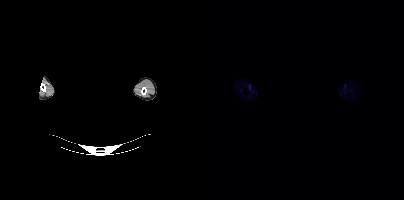
Technique: Left: CT. Right: PSMA PET, same axial level, 18F-PSMA tracer. acquired on Siemens Biograph mCT Flow 20.
Note: An anonymization step blacked out a rectangle over the head in this scan.
Findings: Negative for PSMA-avid disease on this slice.